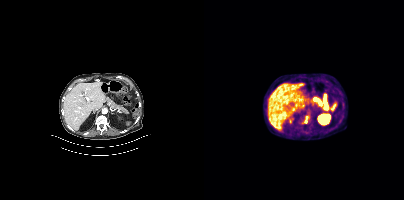
Technique: Two-panel axial: CT | PSMA PET, 18F-PSMA tracer. PET matrix 200×200, 4.1 mm in-plane voxel size.
Findings: Coordinates are pixels of the whole 404×200 image, on the PET (right) panel. PSMA-avid tumor lesion bounding box (x0,y0,x1,y1): [304,115,308,123].